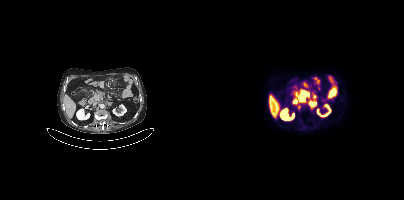
modality: PSMA PET/CT | tracer: [18F]PSMA-1007 | view: axial | PET matrix: 200×200
Coordinates are pixels of the whole 404×200 image, on the PET (right) panel. PSMA-avid tumor lesion bounding boxes (x1, y1, x2, y2): x1=296 y1=91 x2=309 y2=101 / x1=310 y1=101 x2=316 y2=106. Small PSMA-avid foci (2 to 4 PET voxels across) near (center x, center y): (314, 96) / (299, 107).